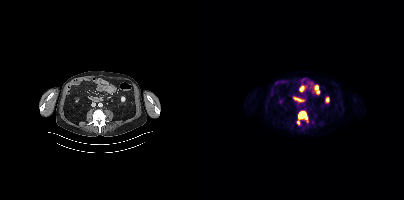
Coordinates are pixels of the whole 404×200 image, on the PET (right) panel. PSMA-avid tumor lesion bounding box (x0, y0)-(x1, y1): (298, 111)-(307, 119). Small PSMA-avid focus (2 to 4 PET voxels across) near (center x, center y): (298, 122).
modality: PSMA PET/CT | tracer: 18F-PSMA | view: axial | PET matrix: 200×200